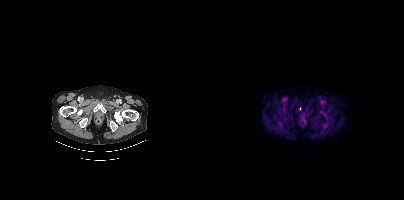
Only PSMA-avid lesion pieces thinner than 2 PET voxels on this slice (not listed). Two-panel axial: CT | PSMA PET, 18F tracer. Slice position z = -907 mm. PET matrix 200×200, 4.1 mm in-plane voxel size.